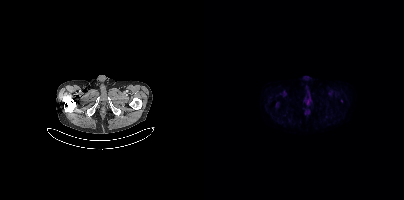
Left: CT. Right: PSMA PET, same axial level, [18F]PSMA-1007 tracer. Acquired on Siemens Biograph mCT Flow 20. Slice 38 of 429. Coordinates are pixels of the whole 404×200 image, on the PET (right) panel. Small PSMA-avid focus (2 to 4 PET voxels across) near (center x, center y): (341, 100).